- Left: CT. Right: PSMA PET, same axial level, [68Ga]Ga-PSMA-11 tracer
- PET matrix 256×256, 2.7 mm in-plane voxel size
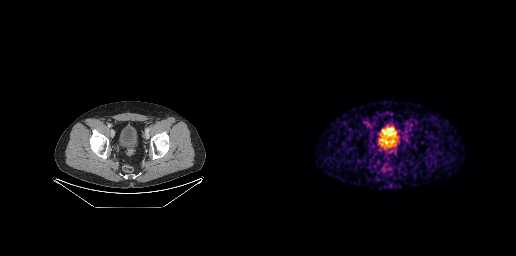
Findings: No PSMA-avid tumor lesions on this slice.